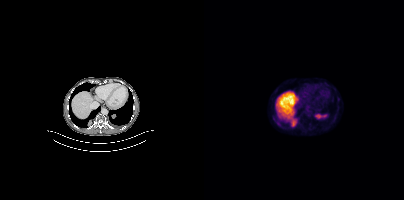
Two-panel axial: CT | PSMA PET, 18F tracer. Slice position z = 292 mm.
Coordinates are pixels of the whole 404×200 image, on the PET (right) panel. PSMA-avid tumor lesion bounding boxes:
| # | x0 | y0 | x1 | y1 |
|---|---|---|---|---|
| 1 | 290 | 118 | 297 | 126 |
| 2 | 315 | 114 | 321 | 118 |
Small PSMA-avid foci (2 to 4 PET voxels across) near (center x, center y): (274, 118); (332, 99).